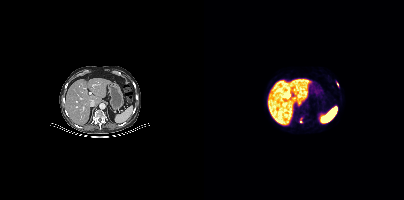
Findings: Coordinates are pixels of the whole 404×200 image, on the PET (right) panel. Small PSMA-avid foci (2 to 4 PET voxels across) near (center x, center y): (337, 84) / (300, 121).
- Paired axial CT (left) and PSMA PET (right), 18F-PSMA tracer
- acquired on Siemens Biograph mCT Flow 20
- PET matrix 200×200, 4.1 mm in-plane voxel size